Privacy masking over the head, with the pixels inside a rectangle set to black.
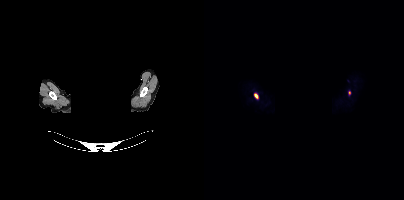
Coordinates are pixels of the whole 404×200 image, on the PET (right) panel. PSMA-avid tumor lesion bounding box (x0,y0,x1,y1): [254,93,258,98]. Small PSMA-avid focus (2 to 4 PET voxels across) near (center x, center y): (349, 92).